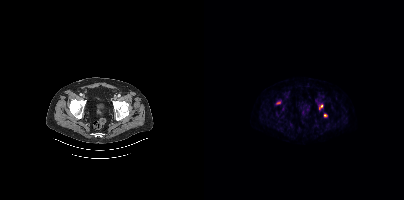
- Two-panel axial: CT | PSMA PET, 18F tracer
- acquired on Siemens Biograph mCT Flow 20
- PET matrix 200×200, 4.1 mm in-plane voxel size
Findings: Coordinates are pixels of the whole 404×200 image, on the PET (right) panel. PSMA-avid tumor lesion bounding box (x0, y0)-(x1, y1): (319, 104)-(322, 109). Small PSMA-avid foci (2 to 4 PET voxels across) near (center x, center y): (325, 115); (278, 102).